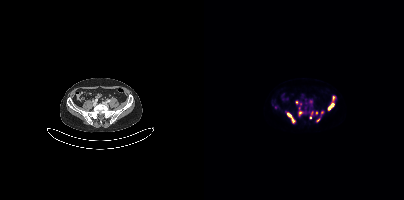
modality: PSMA PET/CT | tracer: [18F]PSMA-1007 | view: axial | PET matrix: 200×200
Coordinates are pixels of the whole 404×200 image, on the PET (right) panel. (showing 8 of 11 foci) PSMA-avid tumor lesion bounding boxes (x0, y0)-(x1, y1): (287, 113)-(295, 123) | (328, 104)-(333, 109) | (298, 111)-(302, 116). Small PSMA-avid foci (2 to 4 PET voxels across) near (center x, center y): (296, 102) | (321, 112) | (316, 113) | (318, 120) | (333, 98).